Two-panel axial: CT | PSMA PET, 18F-PSMA tracer. Slice position z = -1458 mm.
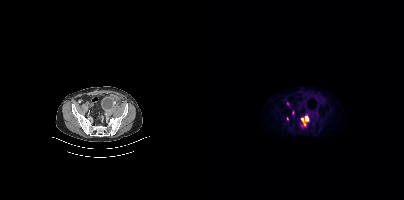
Coordinates are pixels of the whole 404×200 image, on the PET (right) panel. PSMA-avid tumor lesion bounding boxes (partial; 1 more focus not listed):
| # | x0 | y0 | x1 | y1 |
|---|---|---|---|---|
| 1 | 301 | 115 | 308 | 125 |
Small PSMA-avid focus (2 to 4 PET voxels across) near (center x, center y): (287, 118).